Technique: Left: CT. Right: PSMA PET, same axial level, [18F]PSMA-1007 tracer.
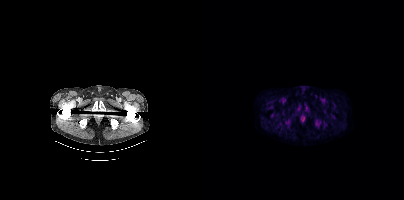
Findings: This slice has no annotated PSMA-avid lesion.